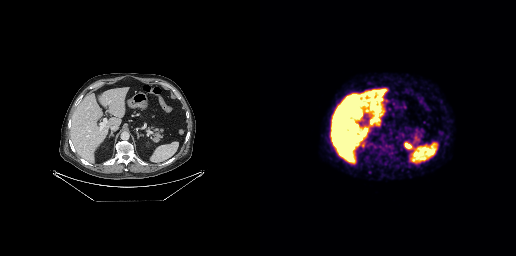
- Paired axial CT (left) and PSMA PET (right), 18F tracer
Findings: Negative for PSMA-avid disease on this slice.